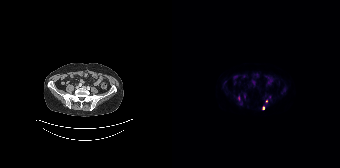
modality: PSMA PET/CT | tracer: 18F-PSMA | view: axial
Coordinates are pixels of the whole 340×168 image, on the PET (right) panel. Small PSMA-avid foci (2 to 4 PET voxels across) near (center x, center y): (263, 107), (266, 101).